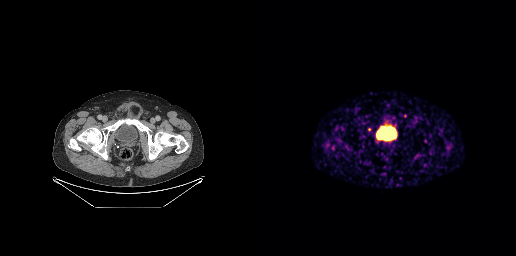
Two-panel axial: CT | PSMA PET, [68Ga]Ga-PSMA-11 tracer. Coordinates are pixels of the whole 516×256 image, on the PET (right) panel. Small PSMA-avid focus (2 to 4 PET voxels across) near (center x, center y): (369, 129).